Two-panel axial: CT | PSMA PET, 18F tracer. Acquired on Siemens Biograph mCT Flow 20. PET matrix 200×200, 4.1 mm in-plane voxel size.
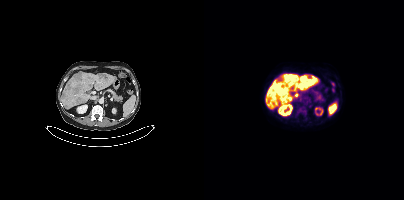
Coordinates are pixels of the whole 404×200 image, on the PET (right) panel. PSMA-avid tumor lesion bounding boxes (x0, y0)-(x1, y1): (296, 75)-(306, 81) | (274, 84)-(280, 90). Small PSMA-avid foci (2 to 4 PET voxels across) near (center x, center y): (300, 110) | (296, 95).